- Paired axial CT (left) and PSMA PET (right), [18F]PSMA-1007 tracer
- slice position z = -797 mm
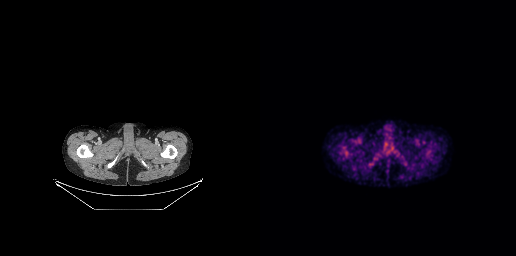
Findings: This slice has no annotated PSMA-avid lesion.